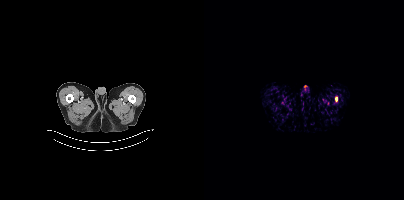
Two-panel axial: CT | PSMA PET, 18F-PSMA tracer. Acquired on Siemens Biograph mCT Flow 20. Coordinates are pixels of the whole 404×200 image, on the PET (right) panel. PSMA-avid tumor lesion bounding box (x0,y0,x1,y1): [335,97,337,101].